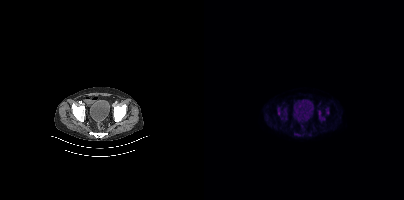
Left: CT. Right: PSMA PET, same axial level, [18F]PSMA-1007 tracer. Acquired on Siemens Biograph mCT Flow 20. Slice position z = -808 mm. Coordinates are pixels of the whole 404×200 image, on the PET (right) panel. (showing 4 of 6 foci) PSMA-avid tumor lesion bounding boxes (x0,y0,x1,y1): [318,110,325,121], [326,108,329,114], [278,108,280,114], [294,134,300,135].